Paired axial CT (left) and PSMA PET (right), [18F]PSMA-1007 tracer. Acquired on Siemens Biograph mCT Flow 20. Slice 262 of 415.
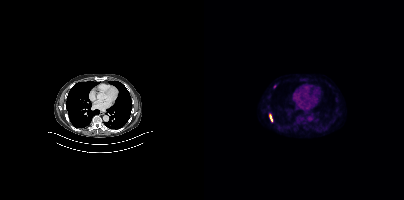
Coordinates are pixels of the whole 404×200 image, on the PET (right) panel. PSMA-avid tumor lesion bounding box (x0,y0,x1,y1): [269,114,272,121]. Small PSMA-avid focus (2 to 4 PET voxels across) near (center x, center y): (274, 86).